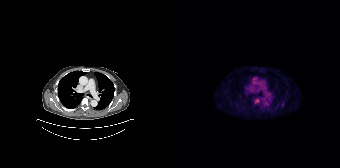
modality: PSMA PET/CT | tracer: [18F]PSMA-1007 | view: axial
Coordinates are pixels of the whole 340×168 image, on the PET (right) panel. PSMA-avid tumor lesion bounding box (x0, y0)-(x1, y1): (254, 98)-(258, 102).